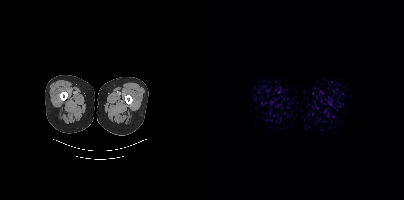
Paired axial CT (left) and PSMA PET (right), 18F-PSMA tracer. Acquired on Siemens Biograph mCT Flow 20. This slice has no annotated PSMA-avid lesion.